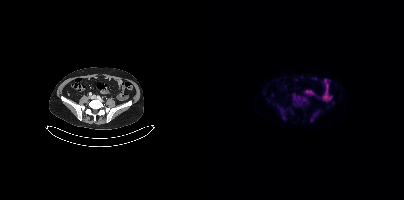
- Left: CT. Right: PSMA PET, same axial level, 18F tracer
- slice 134 of 431
Findings: This slice has no annotated PSMA-avid lesion.